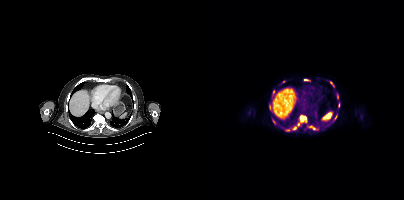
Left: CT. Right: PSMA PET, same axial level, [18F]PSMA-1007 tracer. Acquired on Siemens Biograph mCT Flow 20.
Coordinates are pixels of the whole 404×200 image, on the PET (right) panel. PSMA-avid tumor lesion bounding boxes (partial; 1 more focus not listed):
| # | x0 | y0 | x1 | y1 |
|---|---|---|---|---|
| 1 | 292 | 115 | 306 | 130 |
| 2 | 311 | 126 | 317 | 129 |
| 3 | 334 | 114 | 337 | 120 |
| 4 | 269 | 105 | 271 | 109 |
| 5 | 330 | 81 | 333 | 85 |
| 6 | 338 | 103 | 339 | 107 |
Small PSMA-avid foci (2 to 4 PET voxels across) near (center x, center y): (287, 130); (305, 79); (283, 81); (273, 91); (274, 121).